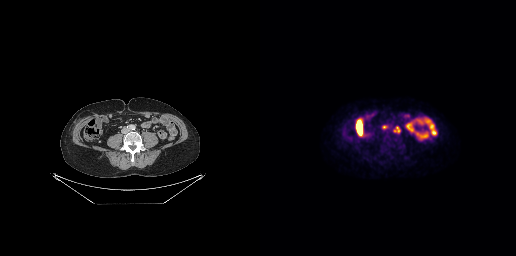
Coordinates are pixels of the whole 516×256 image, on the PET (right) panel. (showing 2 of 3 foci) Small PSMA-avid foci (2 to 4 PET voxels across) near (center x, center y): (384, 127), (398, 130).